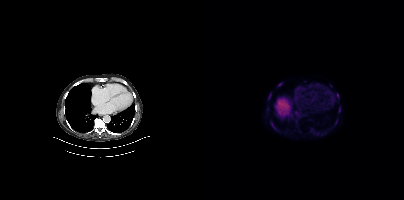
Findings: Coordinates are pixels of the whole 404×200 image, on the PET (right) panel. (showing 6 of 7 foci) PSMA-avid tumor lesion bounding boxes (x1, y1, x2, y2): x1=270 y1=122 x2=278 y2=131; x1=268 y1=93 x2=271 y2=99; x1=278 y1=83 x2=282 y2=86; x1=339 y1=107 x2=340 y2=112; x1=336 y1=93 x2=338 y2=97. Small PSMA-avid focus (2 to 4 PET voxels across) near (center x, center y): (336, 121).
Technique: Two-panel axial: CT | PSMA PET, 18F-PSMA tracer. slice position z = -468 mm.